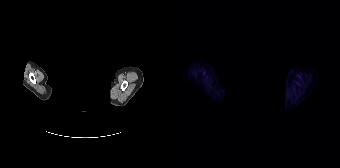
{"modality":"PSMA PET/CT","view":"axial","tracer":"[18F]PSMA-1007","image_size":[340,168],"boxes_on":"pet_panel","coord_format":"x0,y0,x1,y1","redaction":"head region blacked out before release","psma_avid_lesions":false}